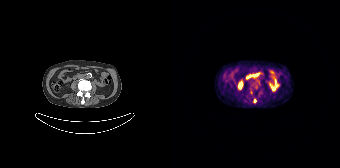
Findings: Coordinates are pixels of the whole 340×168 image, on the PET (right) panel. (showing 1 of 2 foci) Small PSMA-avid focus (2 to 4 PET voxels across) near (center x, center y): (254, 101).
- Two-panel axial: CT | PSMA PET, 68Ga-PSMA tracer
- acquired on Siemens Biograph 64-4R TruePoint
- slice position z = -1044 mm